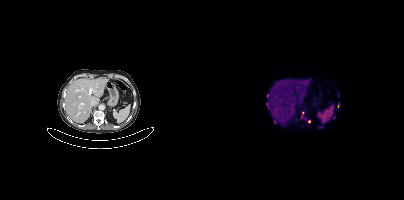
- Two-panel axial: CT | PSMA PET, [68Ga]Ga-PSMA-11 tracer
- acquired on Siemens Biograph mCT Flow 20
- slice 236 of 411
- PET matrix 200×200, 4.1 mm in-plane voxel size
Findings: Coordinates are pixels of the whole 404×200 image, on the PET (right) panel. (showing 7 of 11 foci) PSMA-avid tumor lesion bounding boxes (x0,y0,x1,y1): [318,126,322,128], [338,104,339,108]. Small PSMA-avid foci (2 to 4 PET voxels across) near (center x, center y): (275, 121), (309, 121), (302, 112), (305, 117), (333, 117).